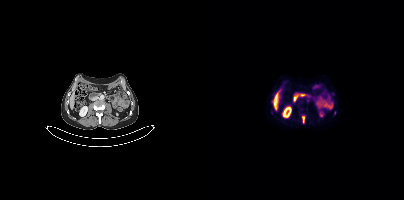
Coordinates are pixels of the whole 404×200 image, on the PET (right) panel. (showing 1 of 2 foci) PSMA-avid tumor lesion bounding box (x1, y1, x2, y2): x1=302 y1=115 x2=305 y2=123.